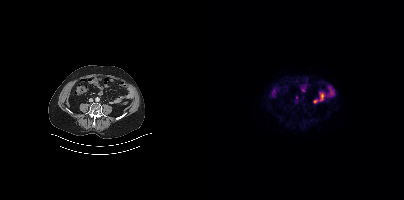
- Two-panel axial: CT | PSMA PET, 18F tracer
- slice position z = -668 mm
- PET matrix 200×200, 4.1 mm in-plane voxel size
Findings: This slice has no annotated PSMA-avid lesion.